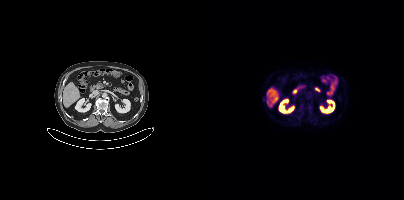
{"modality":"PSMA PET/CT","view":"axial","tracer":"18F","image_size":[404,200],"boxes_on":"pet_panel","coord_format":"x0,y0,x1,y1","psma_avid_lesions":false}